- Two-panel axial: CT | PSMA PET, 18F-PSMA tracer
- PET matrix 200×200, 4.1 mm in-plane voxel size
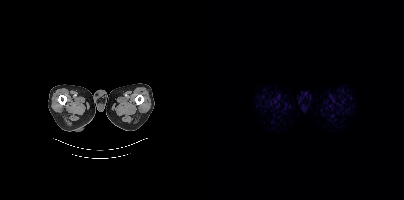
Findings: No PSMA-avid tumor lesions on this slice.